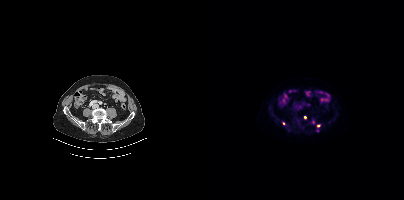
Technique: Two-panel axial: CT | PSMA PET, [18F]PSMA-1007 tracer.
Findings: Coordinates are pixels of the whole 404×200 image, on the PET (right) panel. (showing 2 of 3 foci) Small PSMA-avid foci (2 to 4 PET voxels across) near (center x, center y): (318, 125) | (283, 123).